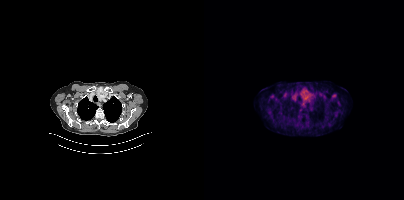
{"modality":"PSMA PET/CT","view":"axial","tracer":"18F-PSMA","image_size":[404,200],"boxes_on":"pet_panel","coord_format":"x0,y0,x1,y1","psma_avid_lesions":false}